modality: PSMA PET/CT | tracer: [18F]PSMA-1007 | view: axial
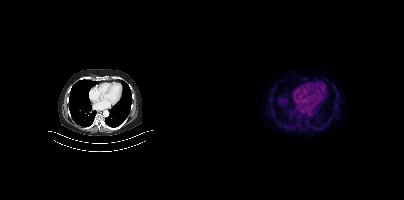
No PSMA-avid tumor lesions on this slice.